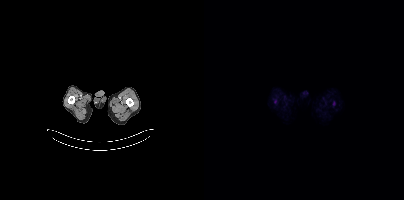
No tumor lesions annotated on this slice. Paired axial CT (left) and PSMA PET (right), [18F]PSMA-1007 tracer.